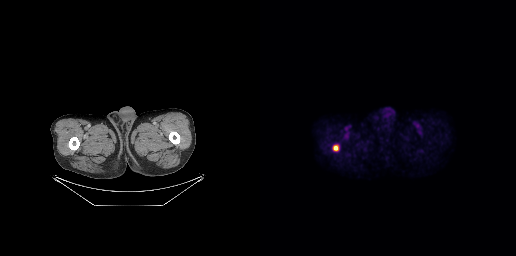
Coordinates are pixels of the whole 516×256 image, on the PET (right) panel. PSMA-avid tumor lesion bounding box (x1, y1, x2, y2): x1=332 y1=144 x2=339 y2=151.
modality: PSMA PET/CT | tracer: 18F | view: axial | PET matrix: 256×256